- Two-panel axial: CT | PSMA PET, 68Ga-PSMA tracer
- acquired on Siemens Biograph 64-4R TruePoint
- slice position z = -1558 mm
- PET matrix 168×168, 4.1 mm in-plane voxel size
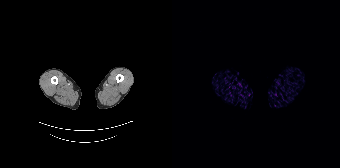
Findings: Negative for PSMA-avid disease on this slice.